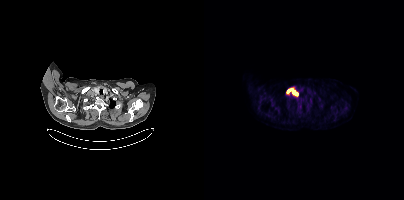
Left: CT. Right: PSMA PET, same axial level, 18F tracer. Acquired on Siemens Biograph mCT Flow 20. Coordinates are pixels of the whole 404×200 image, on the PET (right) panel. PSMA-avid tumor lesion bounding box (x1, y1, x2, y2): x1=287 y1=88 x2=298 y2=95.